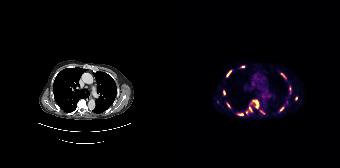
{"image_size":[340,168],"boxes_on":"pet_panel","coord_format":"x0,y0,x1,y1","partial":true,"lesion_bboxes":[[253,100,258,108],[226,70,231,77],[238,113,243,115],[249,107,252,111],[280,107,283,111],[227,103,230,107],[281,73,285,77]],"small_foci_centers":[[242,66],[224,92],[296,98],[246,112],[261,111]],"modality":"PSMA PET/CT","view":"axial","tracer":"68Ga-PSMA"}